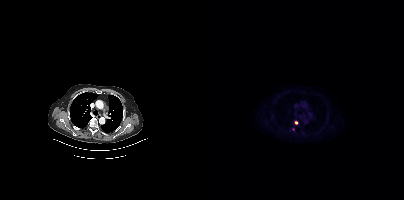
{"modality":"PSMA PET/CT","view":"axial","tracer":"18F-PSMA","image_size":[404,200],"boxes_on":"pet_panel","coord_format":"x0,y0,x1,y1","partial":true,"lesion_bboxes":[[294,121,298,124]]}